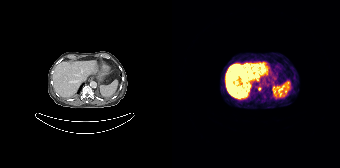
modality: PSMA PET/CT | tracer: 68Ga-PSMA | view: axial | PET matrix: 168×168
Coordinates are pixels of the whole 340×168 image, on the PET (right) panel. Small PSMA-avid focus (2 to 4 PET voxels across) near (center x, center y): (259, 88).